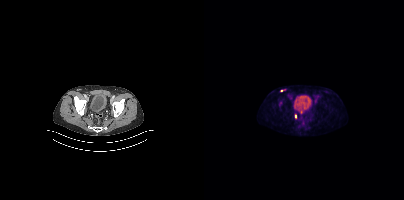
Coordinates are pixels of the whole 404×200 image, on the PET (right) panel. PSMA-avid tumor lesion bounding box (x0,y0,x1,y1): [281,89,285,91]. Small PSMA-avid foci (2 to 4 PET voxels across) near (center x, center y): (295, 116), (301, 112).